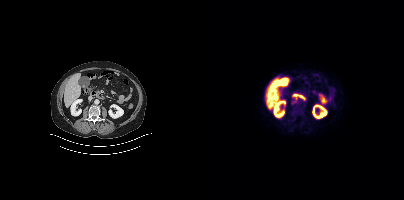
Findings: No tumor lesions annotated on this slice.
- Paired axial CT (left) and PSMA PET (right), [18F]PSMA-1007 tracer
- slice position z = -608 mm
- PET matrix 200×200, 4.1 mm in-plane voxel size